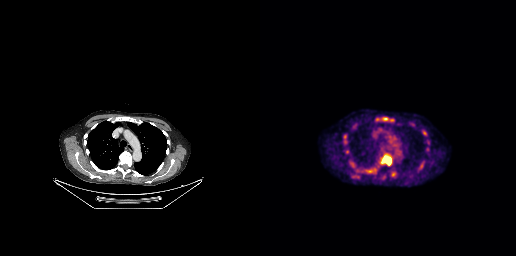
Coordinates are pixels of the whole 516×256 image, on the PET (right) panel. PSMA-avid tumor lesion bounding box (x1, y1, x2, y2): x1=381 y1=155 x2=391 y2=165. Small PSMA-avid focus (2 to 4 PET voxels across) near (center x, center y): (385, 118).